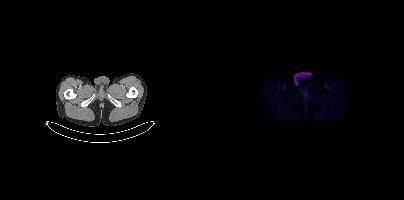
This slice has no annotated PSMA-avid lesion. Paired axial CT (left) and PSMA PET (right), 18F tracer. Acquired on Siemens Biograph mCT Flow 20. Slice position z = -566 mm. PET matrix 200×200, 4.1 mm in-plane voxel size.